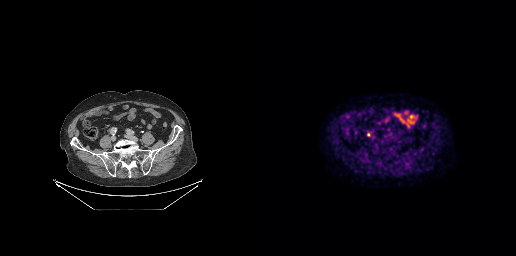
- Paired axial CT (left) and PSMA PET (right), 18F tracer
- PET matrix 256×256, 2.7 mm in-plane voxel size
Findings: Coordinates are pixels of the whole 516×256 image, on the PET (right) panel. Small PSMA-avid focus (2 to 4 PET voxels across) near (center x, center y): (368, 134).